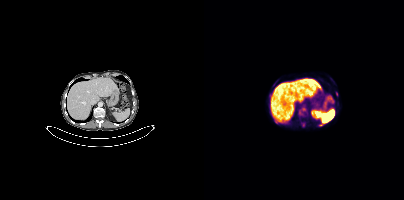
modality: PSMA PET/CT | tracer: 18F-PSMA | view: axial
Only PSMA-avid lesion pieces thinner than 2 PET voxels on this slice (not listed).